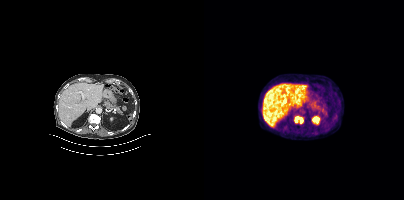
Coordinates are pixels of the whole 404×200 image, on the PET (right) panel. PSMA-avid tumor lesion bounding box (x0, y0)-(x1, y1): (295, 116)-(303, 123).